Left: CT. Right: PSMA PET, same axial level, [68Ga]Ga-PSMA-11 tracer. Slice position z = -828 mm. PET matrix 168×168, 4.1 mm in-plane voxel size.
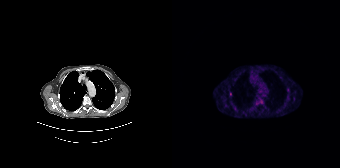
Coordinates are pixels of the whole 340×168 image, on the PET (right) panel. Small PSMA-avid foci (2 to 4 PET voxels across) near (center x, center y): (261, 101); (288, 89); (230, 93); (257, 103).